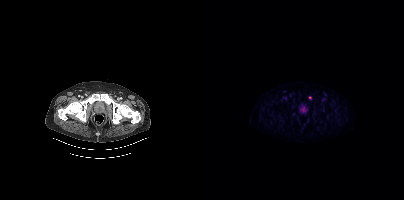
Coordinates are pixels of the whole 404×200 image, on the PET (right) panel. Small PSMA-avid focus (2 to 4 PET voxels across) near (center x, center y): (309, 97). Left: CT. Right: PSMA PET, same axial level, 18F tracer. Acquired on Siemens Biograph mCT Flow 20. Slice 85 of 450.